Left: CT. Right: PSMA PET, same axial level, 18F-PSMA tracer. Slice position z = -896 mm.
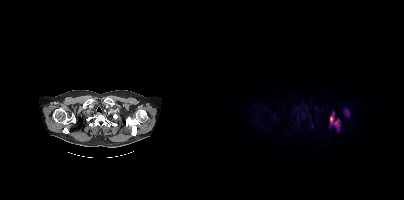
Coordinates are pixels of the whole 404×200 image, on the PET (right) panel. PSMA-avid tumor lesion bounding boxes:
| # | x0 | y0 | x1 | y1 |
|---|---|---|---|---|
| 1 | 330 | 113 | 340 | 130 |
| 2 | 346 | 111 | 349 | 115 |
Small PSMA-avid focus (2 to 4 PET voxels across) near (center x, center y): (312, 125).